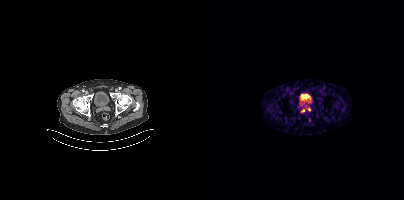
{"image_size":[404,200],"boxes_on":"pet_panel","coord_format":"x0,y0,x1,y1","lesion_bboxes":[],"small_foci_centers":[[302,110],[309,109]],"modality":"PSMA PET/CT","view":"axial","tracer":"68Ga-PSMA"}